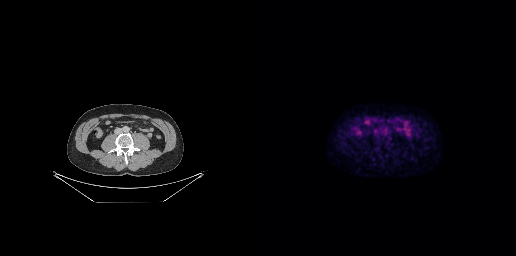
Negative for PSMA-avid disease on this slice.